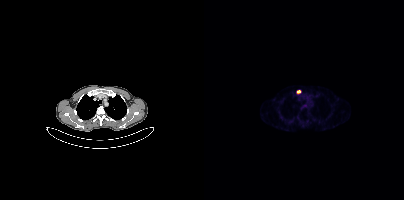
Paired axial CT (left) and PSMA PET (right), 68Ga tracer. Acquired on Siemens Biograph mCT Flow 20. Slice 307 of 409. Coordinates are pixels of the whole 404×200 image, on the PET (right) panel. Small PSMA-avid focus (2 to 4 PET voxels across) near (center x, center y): (298, 91).